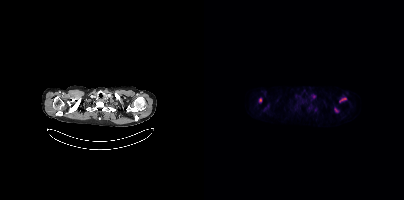
Coordinates are pixels of the whole 404×200 image, on the PET (right) panel. PSMA-avid tumor lesion bounding boxes (x0,y0,x1,y1): [339,98,346,102]; [259,98,261,102]. Small PSMA-avid focus (2 to 4 PET voxels across) near (center x, center y): (336, 109).
modality: PSMA PET/CT | tracer: 18F | view: axial | PET matrix: 200×200